Paired axial CT (left) and PSMA PET (right), [18F]PSMA-1007 tracer. Acquired on Siemens Biograph mCT Flow 20. PET matrix 200×200, 4.1 mm in-plane voxel size.
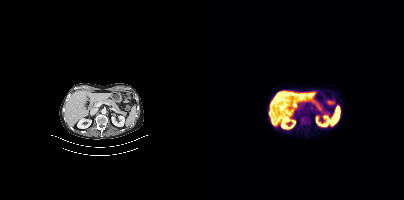
No tumor lesions annotated on this slice.